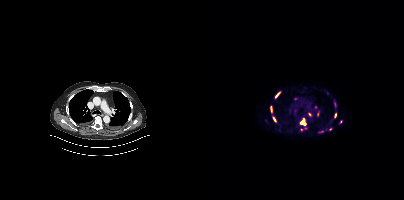
Technique: Left: CT. Right: PSMA PET, same axial level, 18F-PSMA tracer. acquired on Siemens Biograph mCT Flow 20. slice 327 of 444.
Findings: Coordinates are pixels of the whole 404×200 image, on the PET (right) panel. PSMA-avid tumor lesion bounding boxes (x0,y0,x1,y1): [299,117,306,129], [334,100,336,107], [275,92,280,98], [270,106,272,112], [334,113,336,117], [273,117,276,121], [319,131,323,132]. Small PSMA-avid foci (2 to 4 PET voxels across) near (center x, center y): (309, 114), (330, 129), (341, 121), (301, 129), (327, 93), (317, 114).